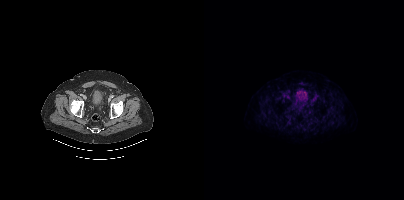
modality: PSMA PET/CT | tracer: 18F | view: axial | PET matrix: 200×200
No PSMA-avid tumor lesions on this slice.